- Paired axial CT (left) and PSMA PET (right), 18F tracer
- PET matrix 200×200, 4.1 mm in-plane voxel size
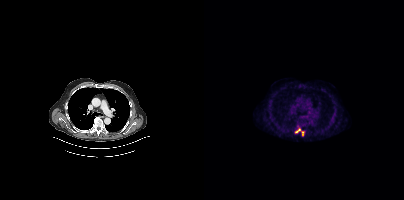
Findings: Coordinates are pixels of the whole 404×200 image, on the PET (right) panel. PSMA-avid tumor lesion bounding box (x1, y1, x2, y2): x1=295 y1=128 x2=304 y2=135.